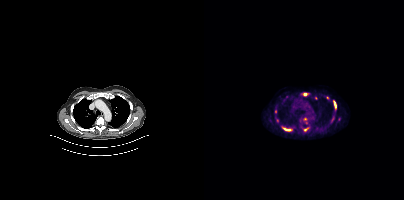
{"modality":"PSMA PET/CT","view":"axial","tracer":"[18F]PSMA-1007","image_size":[404,200],"boxes_on":"pet_panel","coord_format":"x0,y0,x1,y1","partial":true,"lesion_bboxes":[[282,126,291,131],[333,100,336,108],[303,93,307,95],[304,127,308,131]],"small_foci_centers":[[305,119],[275,111]]}